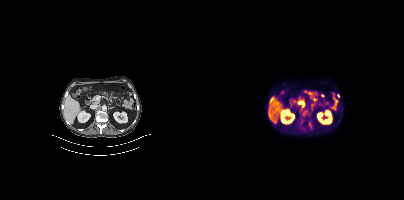
Findings: Coordinates are pixels of the whole 404×200 image, on the PET (right) panel. PSMA-avid tumor lesion bounding box (x0, y0)-(x1, y1): (309, 123)-(311, 127). Small PSMA-avid foci (2 to 4 PET voxels across) near (center x, center y): (304, 114) | (338, 95).
Technique: Left: CT. Right: PSMA PET, same axial level, [18F]PSMA-1007 tracer. PET matrix 200×200, 4.1 mm in-plane voxel size.